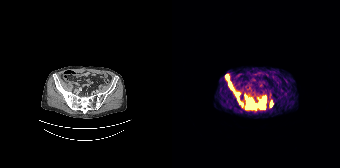
Technique: Left: CT. Right: PSMA PET, same axial level, 68Ga tracer.
Findings: Coordinates are pixels of the whole 340×168 image, on the PET (right) panel. (showing 5 of 6 foci) PSMA-avid tumor lesion bounding boxes (x0, y0)-(x1, y1): (246, 96)-(266, 109); (228, 82)-(232, 89); (225, 74)-(228, 80); (237, 95)-(240, 103); (270, 101)-(272, 106).